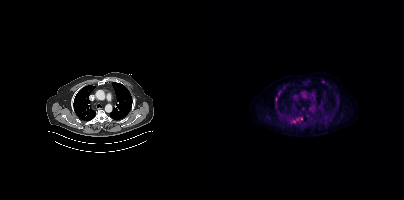
Paired axial CT (left) and PSMA PET (right), [18F]PSMA-1007 tracer. Acquired on Siemens Biograph mCT Flow 20. Slice position z = -990 mm. PET matrix 200×200, 4.1 mm in-plane voxel size.
Coordinates are pixels of the whole 404×200 image, on the PET (right) panel. PSMA-avid tumor lesion bounding boxes (partial; 2 more foci not listed):
| # | x0 | y0 | x1 | y1 |
|---|---|---|---|---|
| 1 | 297 | 117 | 302 | 120 |
Small PSMA-avid foci (2 to 4 PET voxels across) near (center x, center y): (276, 98); (294, 121).